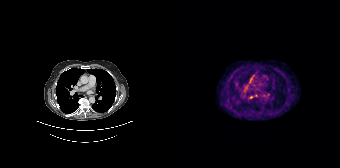
Coordinates are pixels of the whole 340×168 image, on the PET (right) panel. Small PSMA-avid focus (2 to 4 PET voxels across) near (center x, center y): (256, 95).
modality: PSMA PET/CT | tracer: 68Ga-PSMA | view: axial